modality: PSMA PET/CT | tracer: 18F | view: axial | PET matrix: 200×200
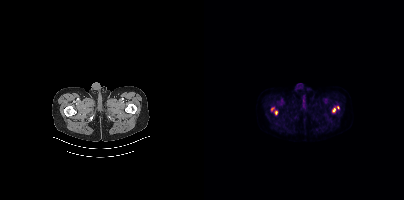
Coordinates are pixels of the whole 404×200 image, on the PET (right) panel. PSMA-avid tumor lesion bounding boxes (x1, y1, x2, y2): x1=332 y1=108 x2=335 y2=112 / x1=271 y1=107 x2=274 y2=111. Small PSMA-avid foci (2 to 4 PET voxels across) near (center x, center y): (276, 112) / (338, 107).